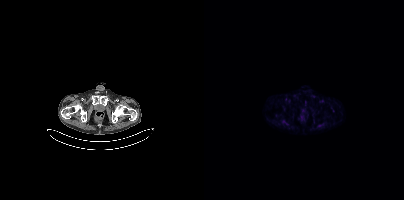
Negative for PSMA-avid disease on this slice.